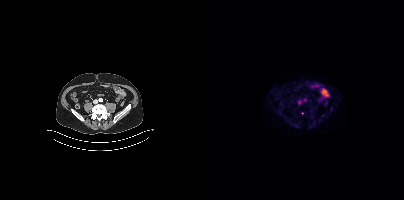
Only PSMA-avid lesion pieces thinner than 2 PET voxels on this slice (not listed). Two-panel axial: CT | PSMA PET, 18F-PSMA tracer. PET matrix 200×200, 4.1 mm in-plane voxel size.